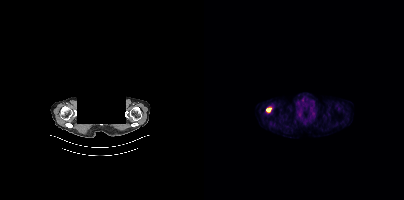
{"image_size":[404,200],"boxes_on":"pet_panel","coord_format":"x0,y0,x1,y1","lesion_bboxes":[[266,107,271,112]],"modality":"PSMA PET/CT","view":"axial","tracer":"[18F]PSMA-1007","deidentification":"face masked with black rectangle"}